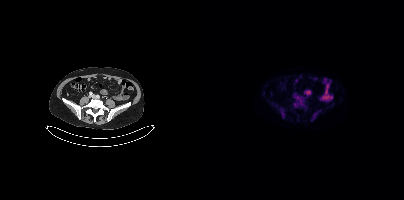
Findings: This slice has no annotated PSMA-avid lesion.
Technique: Left: CT. Right: PSMA PET, same axial level, 18F tracer. acquired on Siemens Biograph mCT Flow 20. slice 137 of 431.